- Left: CT. Right: PSMA PET, same axial level, 18F-PSMA tracer
- slice position z = -1136 mm
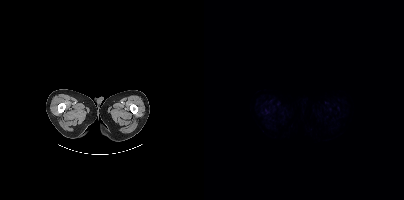
Findings: No tumor lesions annotated on this slice.